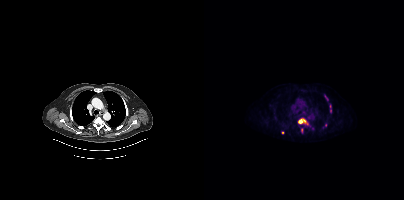
Coordinates are pixels of the whole 404×200 image, on the PET (right) panel. PSMA-avid tumor lesion bounding boxes (x0,y0,x1,y1): [298,119,308,124]; [325,95,328,100]; [301,128,302,132]. Small PSMA-avid foci (2 to 4 PET voxels across) near (center x, center y): (325, 125); (330, 106); (330, 110); (312, 128); (282, 132).